modality: PSMA PET/CT | tracer: 18F | view: axial
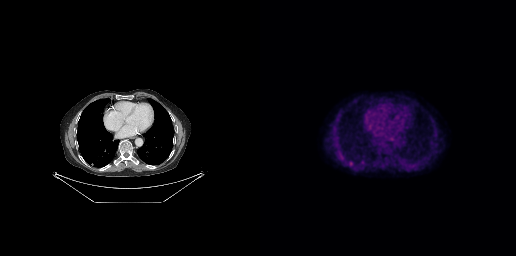
Coordinates are pixels of the whole 516×256 image, on the PET (right) panel. Small PSMA-avid focus (2 to 4 PET voxels across) near (center x, center y): (350, 162).